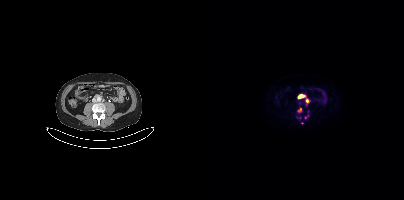
- Paired axial CT (left) and PSMA PET (right), 68Ga-PSMA tracer
Findings: Coordinates are pixels of the whole 404×200 image, on the PET (right) panel. (showing 7 of 8 foci) PSMA-avid tumor lesion bounding boxes (x0,y0,x1,y1): [298,95,303,97], [296,116,301,119], [304,115,308,118]. Small PSMA-avid foci (2 to 4 PET voxels across) near (center x, center y): (299, 110), (302, 123), (307, 101), (299, 103).